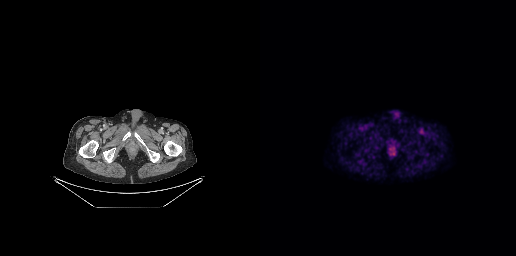
Technique: Paired axial CT (left) and PSMA PET (right), 18F tracer. acquired on GE Discovery 690.
Findings: Negative for PSMA-avid disease on this slice.